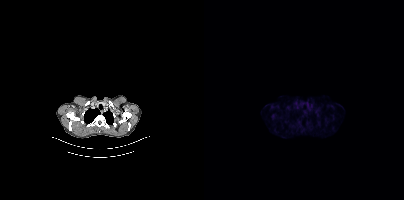
modality: PSMA PET/CT | tracer: [18F]PSMA-1007 | view: axial | PET matrix: 200×200
No tumor lesions annotated on this slice.